Paired axial CT (left) and PSMA PET (right), 18F-PSMA tracer. Acquired on Siemens Biograph mCT Flow 20. De-identified by setting a box covering the face to black before release.
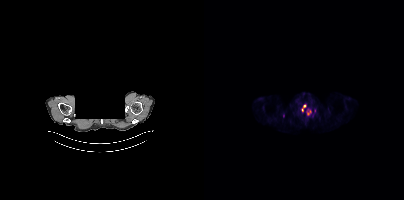
Coordinates are pixels of the whole 404×200 image, on the PET (right) panel. PSMA-avid tumor lesion bounding boxes:
| # | x0 | y0 | x1 | y1 |
|---|---|---|---|---|
| 1 | 306 | 108 | 310 | 114 |
| 2 | 302 | 104 | 305 | 111 |
| 3 | 314 | 109 | 315 | 113 |
Small PSMA-avid focus (2 to 4 PET voxels across) near (center x, center y): (283, 115).